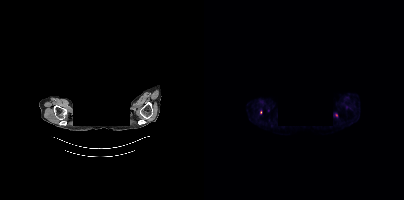
A rectangle over the head was blacked out to remove identifiable facial features.
Coordinates are pixels of the whole 404×200 image, on the PET (right) panel. (showing 1 of 2 foci) PSMA-avid tumor lesion bounding box (x1, y1, x2, y2): x1=260 y1=110 x2=262 y2=114.